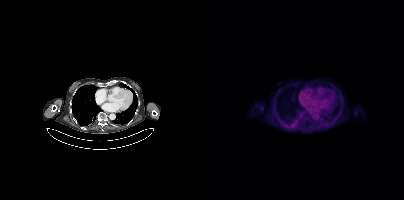
{"image_size":[404,200],"boxes_on":"pet_panel","coord_format":"x0,y0,x1,y1","psma_avid_lesions":false,"modality":"PSMA PET/CT","view":"axial","tracer":"18F-PSMA"}